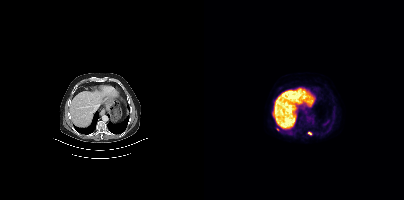
Coordinates are pixels of the whole 404×200 image, on the PET (right) panel. PSMA-avid tumor lesion bounding box (x0, y0)-(x1, y1): (272, 113)-(274, 118). Small PSMA-avid foci (2 to 4 PET voxels across) near (center x, center y): (309, 133) / (277, 129).